- Two-panel axial: CT | PSMA PET, 18F tracer
- acquired on GE Discovery 690
- slice position z = -711 mm
- PET matrix 256×256, 2.7 mm in-plane voxel size
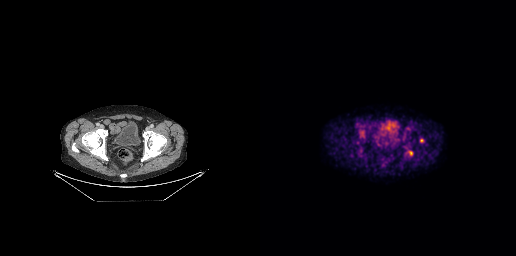
Findings: Coordinates are pixels of the whole 516×256 image, on the PET (right) panel. PSMA-avid tumor lesion bounding box (x0, y0)-(x1, y1): (409, 151)-(412, 155). Small PSMA-avid focus (2 to 4 PET voxels across) near (center x, center y): (421, 140).